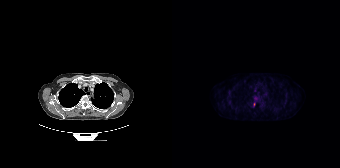
Only PSMA-avid lesion pieces thinner than 2 PET voxels on this slice (not listed).